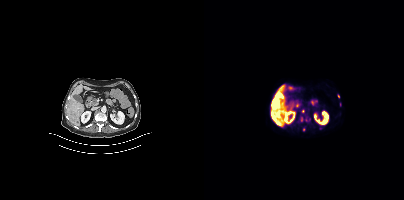
Coordinates are pixels of the whole 404×200 image, on the PET (right) panel. PSMA-avid tumor lesion bounding box (x0, y0)-(x1, y1): (272, 99)-(278, 106). Small PSMA-avid foci (2 to 4 PET voxels across) near (center x, center y): (281, 95) / (338, 96).